modality: PSMA PET/CT | tracer: 68Ga-PSMA | view: axial
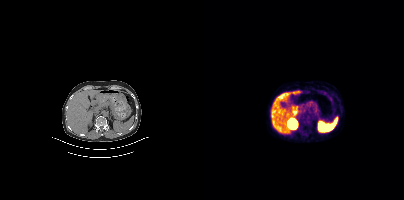
No tumor lesions annotated on this slice.